Technique: Paired axial CT (left) and PSMA PET (right), 68Ga tracer. slice 155 of 299.
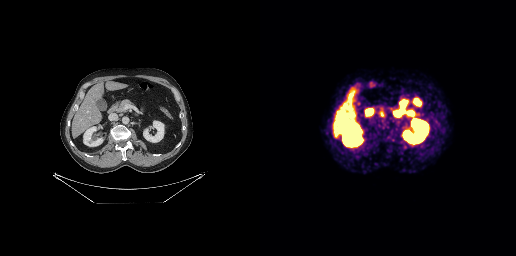
Findings: Coordinates are pixels of the whole 516×256 image, on the PET (right) panel. PSMA-avid tumor lesion bounding box (x1, y1, x2, y2): x1=380 y1=111 x2=384 y2=116.